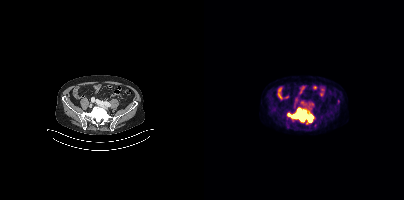
Coordinates are pixels of the whole 404×200 image, on the PET (right) panel. (showing 1 of 2 foci) PSMA-avid tumor lesion bounding box (x0, y0)-(x1, y1): (287, 108)-(315, 124).